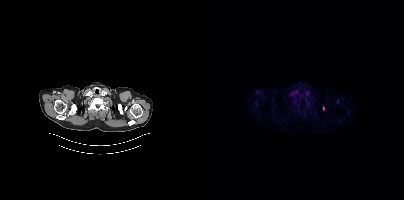
{"modality":"PSMA PET/CT","view":"axial","tracer":"18F","image_size":[404,200],"boxes_on":"pet_panel","coord_format":"x0,y0,x1,y1","lesion_bboxes":[[323,106,324,110]]}